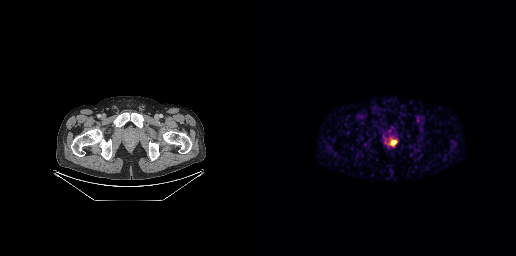
{"image_size":[516,256],"boxes_on":"pet_panel","coord_format":"x0,y0,x1,y1","lesion_bboxes":[[391,141,396,144]],"modality":"PSMA PET/CT","view":"axial","tracer":"68Ga-PSMA"}